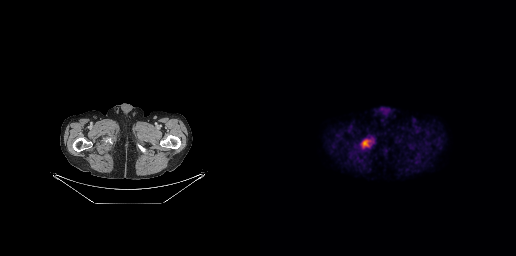
{"modality":"PSMA PET/CT","view":"axial","tracer":"[18F]PSMA-1007","image_size":[516,256],"boxes_on":"pet_panel","coord_format":"x0,y0,x1,y1","lesion_bboxes":[[361,139,371,148]]}